- Paired axial CT (left) and PSMA PET (right), 18F-PSMA tracer
- acquired on Siemens Biograph mCT Flow 20
- slice 20 of 375
- PET matrix 200×200, 4.1 mm in-plane voxel size
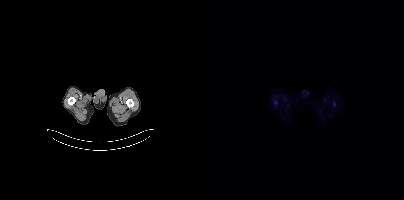
Findings: No PSMA-avid tumor lesions on this slice.